Left: CT. Right: PSMA PET, same axial level, 18F-PSMA tracer. Slice 66 of 299.
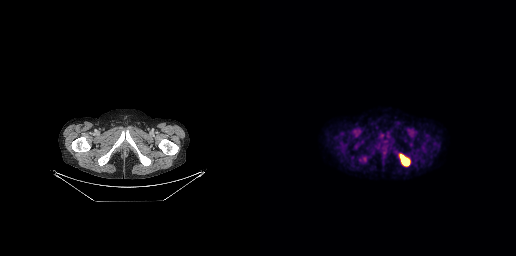
Coordinates are pixels of the whole 516×256 image, on the PET (right) panel. PSMA-avid tumor lesion bounding box (x0,y0,x1,y1): [400,154,409,165].